- Two-panel axial: CT | PSMA PET, 68Ga-PSMA tracer
- PET matrix 200×200, 4.1 mm in-plane voxel size
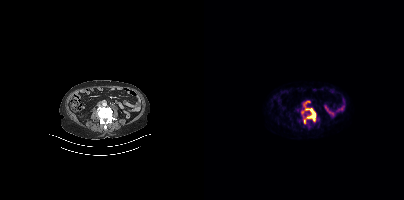
Findings: Coordinates are pixels of the whole 404×200 image, on the PET (right) panel. (showing 3 of 5 foci) PSMA-avid tumor lesion bounding box (x0, y0)-(x1, y1): (303, 104)-(315, 123). Small PSMA-avid foci (2 to 4 PET voxels across) near (center x, center y): (303, 112) / (295, 109).